- Two-panel axial: CT | PSMA PET, 18F-PSMA tracer
- PET matrix 200×200, 4.1 mm in-plane voxel size
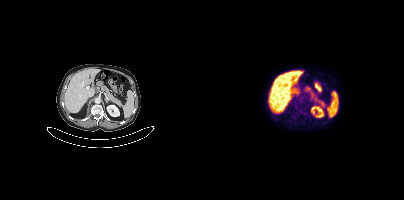
Findings: No tumor lesions annotated on this slice.